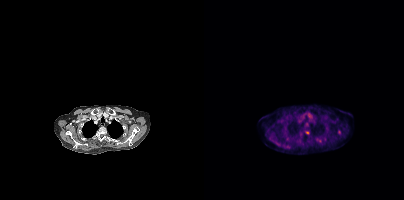
{"modality":"PSMA PET/CT","view":"axial","tracer":"18F","image_size":[404,200],"boxes_on":"pet_panel","coord_format":"x0,y0,x1,y1","partial":true,"lesion_bboxes":[[338,130,341,134]],"small_foci_centers":[[319,140],[307,132]]}